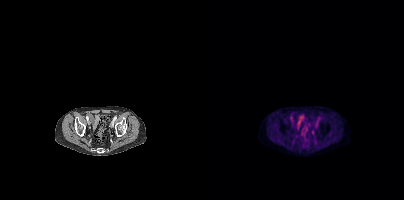
No PSMA-avid tumor lesions on this slice.